- Two-panel axial: CT | PSMA PET, 18F-PSMA tracer
- slice 35 of 263
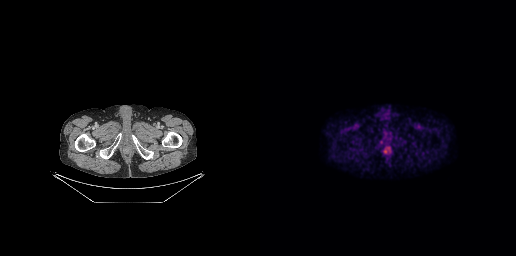
Findings: No PSMA-avid tumor lesions on this slice.